Paired axial CT (left) and PSMA PET (right), 18F-PSMA tracer. Slice position z = -804 mm. PET matrix 256×256, 2.7 mm in-plane voxel size.
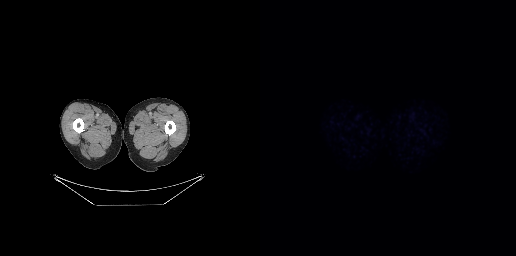
No tumor lesions annotated on this slice.